modality: PSMA PET/CT | tracer: [18F]PSMA-1007 | view: axial | PET matrix: 200×200
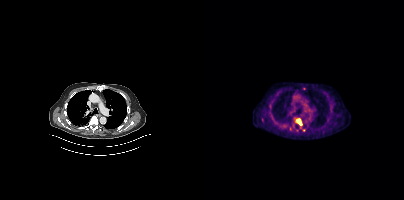
Coordinates are pixels of the whole 404×200 image, on the PET (right) panel. (showing 1 of 2 foci) PSMA-avid tumor lesion bounding box (x0, y0)-(x1, y1): (296, 119)-(302, 125).